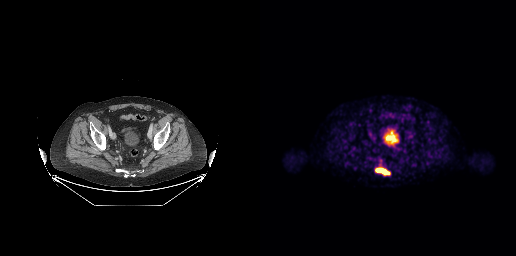
Coordinates are pixels of the whole 516×256 image, on the PET (right) panel. PSMA-avid tumor lesion bounding box (x1, y1, x2, y2): x1=375 y1=167 x2=390 y2=175. Two-panel axial: CT | PSMA PET, 18F-PSMA tracer. Acquired on GE Discovery 690. PET matrix 256×256, 2.7 mm in-plane voxel size.